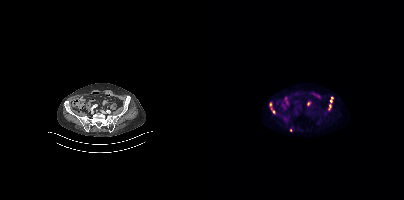
Paired axial CT (left) and PSMA PET (right), 18F tracer. Slice 93 of 373.
Coordinates are pixels of the whole 404×200 image, on the PET (right) panel. PSMA-avid tumor lesion bounding boxes:
| # | x0 | y0 | x1 | y1 |
|---|---|---|---|---|
| 1 | 328 | 96 | 333 | 110 |
| 2 | 269 | 102 | 275 | 113 |
Small PSMA-avid focus (2 to 4 PET voxels across) near (center x, center y): (291, 130).